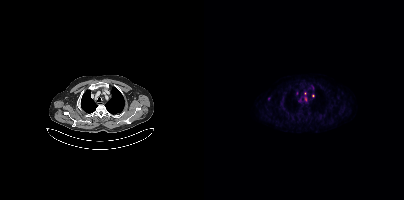
modality: PSMA PET/CT | tracer: 18F-PSMA | view: axial | PET matrix: 200×200
Coordinates are pixels of the whole 404×200 image, on the PET (right) panel. Small PSMA-avid foci (2 to 4 PET voxels across) near (center x, center y): (313, 95); (312, 87); (268, 98).